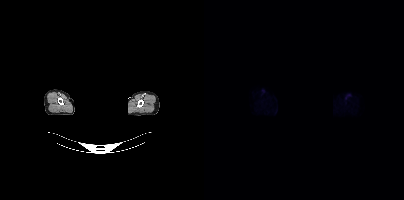
redaction: privacy mask over head | modality: PSMA PET/CT | tracer: [18F]PSMA-1007 | view: axial | PET matrix: 200×200
No tumor lesions annotated on this slice.